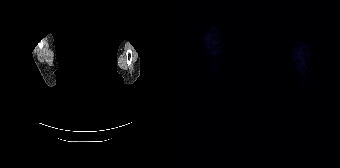
modality: PSMA PET/CT | tracer: 18F | view: axial | deidentification: rectangular block over head set to black
Negative for PSMA-avid disease on this slice.